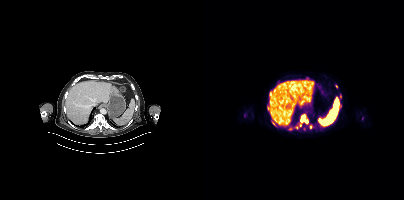
Coordinates are pixels of the whole 404×200 image, on the PET (right) panel. (showing 9 of 10 foci) PSMA-avid tumor lesion bounding boxes (x0, y0)-(x1, y1): (300, 114)-(308, 123); (272, 121)-(276, 126); (267, 105)-(268, 110); (269, 91)-(271, 95). Small PSMA-avid foci (2 to 4 PET voxels across) near (center x, center y): (311, 126); (300, 125); (336, 86); (340, 96); (290, 128).